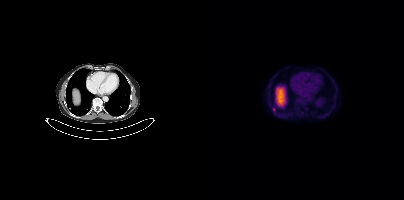
modality: PSMA PET/CT | tracer: 18F | view: axial
Coordinates are pixels of the whole 404×200 image, on the PET (right) panel. Small PSMA-avid focus (2 to 4 PET voxels across) near (center x, center y): (274, 109).